Paired axial CT (left) and PSMA PET (right), 18F-PSMA tracer. Slice 37 of 377. PET matrix 200×200, 4.1 mm in-plane voxel size.
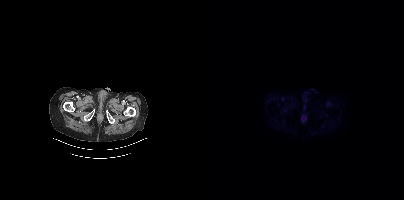
Negative for PSMA-avid disease on this slice.